Two-panel axial: CT | PSMA PET, 18F tracer.
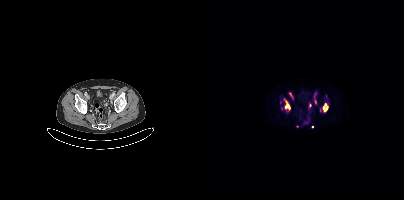
Coordinates are pixels of the whole 404×200 image, on the PET (right) panel. (showing 9 of 10 foci) PSMA-avid tumor lesion bounding boxes (x0, y0)-(x1, y1): (323, 103)-(327, 111); (285, 101)-(289, 109); (314, 99)-(316, 104); (289, 93)-(293, 98). Small PSMA-avid foci (2 to 4 PET voxels across) near (center x, center y): (314, 95); (310, 105); (320, 110); (297, 126); (280, 102).